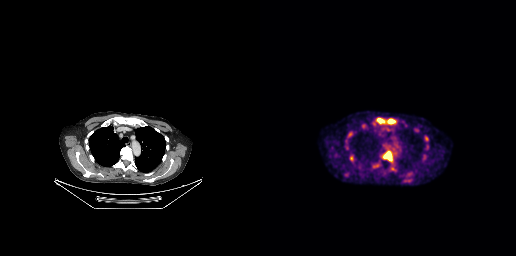
Paired axial CT (left) and PSMA PET (right), [18F]PSMA-1007 tracer. Slice 208 of 263.
Coordinates are pixels of the whole 516×256 image, on the PET (right) panel. PSMA-avid tumor lesion bounding boxes:
| # | x0 | y0 | x1 | y1 |
|---|---|---|---|---|
| 1 | 383 | 151 | 392 | 161 |
| 2 | 387 | 119 | 395 | 123 |
| 3 | 377 | 118 | 384 | 123 |
| 4 | 372 | 163 | 378 | 168 |
| 5 | 392 | 167 | 396 | 171 |